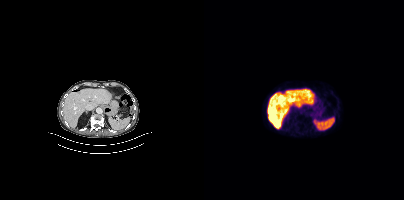
{"modality":"PSMA PET/CT","view":"axial","tracer":"18F","image_size":[404,200],"boxes_on":"pet_panel","coord_format":"x0,y0,x1,y1","psma_avid_lesions":false}